Technique: Left: CT. Right: PSMA PET, same axial level, 18F-PSMA tracer. acquired on Siemens Biograph mCT Flow 20.
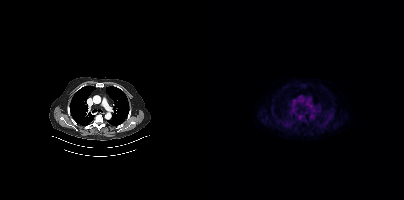
Findings: No PSMA-avid tumor lesions on this slice.